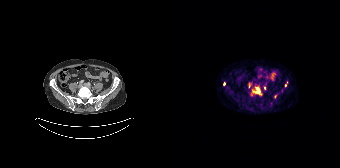
Coordinates are pixels of the whole 340×168 image, on the PET (right) panel. (showing 5 of 6 foci) PSMA-avid tumor lesion bounding box (x0,y0,x1,y1): [252,87,261,94]. Small PSMA-avid foci (2 to 4 PET voxels across) near (center x, center y): (275, 96); (249, 85); (264, 87); (285, 85).